Technique: Paired axial CT (left) and PSMA PET (right), 18F-PSMA tracer. acquired on Siemens Biograph mCT Flow 20. slice 89 of 429.
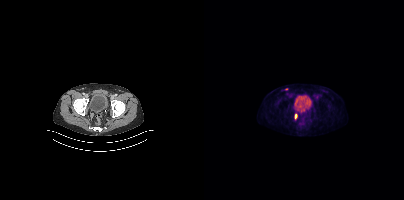
Findings: Coordinates are pixels of the whole 404×200 image, on the PET (right) panel. PSMA-avid tumor lesion bounding box (x0,y0,x1,y1): [295,114,297,118]. Small PSMA-avid focus (2 to 4 PET voxels across) near (center x, center y): (286, 88).